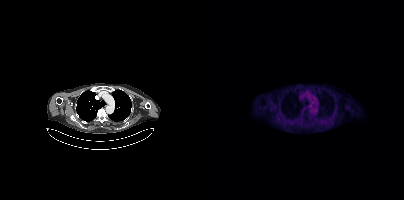
modality: PSMA PET/CT | tracer: 18F-PSMA | view: axial
No PSMA-avid tumor lesions on this slice.